Technique: Two-panel axial: CT | PSMA PET, [18F]PSMA-1007 tracer. slice 66 of 429. PET matrix 200×200, 4.1 mm in-plane voxel size.
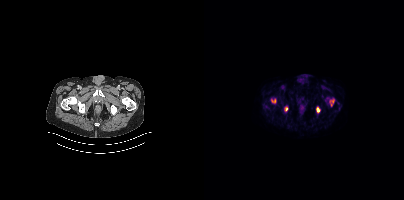
Findings: Coordinates are pixels of the whole 404×200 image, on the PET (right) panel. (showing 4 of 5 foci) PSMA-avid tumor lesion bounding boxes (x1, y1, x2, y2): x1=271 y1=99 x2=275 y2=103; x1=316 y1=107 x2=319 y2=112; x1=330 y1=99 x2=334 y2=102. Small PSMA-avid focus (2 to 4 PET voxels across) near (center x, center y): (286, 108).